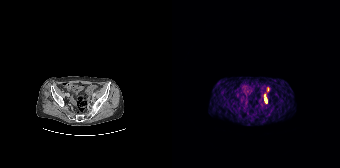
Findings: Coordinates are pixels of the whole 340×168 image, on the PET (right) panel. PSMA-avid tumor lesion bounding box (x0, y0)-(x1, y1): (264, 97)-(266, 102). Small PSMA-avid focus (2 to 4 PET voxels across) near (center x, center y): (264, 94).
Technique: Two-panel axial: CT | PSMA PET, [68Ga]Ga-PSMA-11 tracer. acquired on Siemens Biograph 64-4R TruePoint. slice 52 of 195.